- Left: CT. Right: PSMA PET, same axial level, [18F]PSMA-1007 tracer
- slice 121 of 421
- PET matrix 200×200, 4.1 mm in-plane voxel size
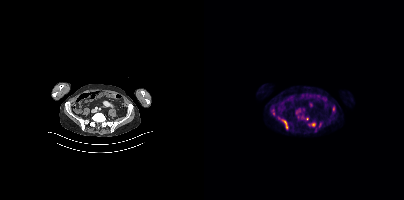
Findings: Coordinates are pixels of the whole 404×200 image, on the PET (right) panel. PSMA-avid tumor lesion bounding box (x0, y0)-(x1, y1): (281, 119)-(288, 129). Small PSMA-avid focus (2 to 4 PET voxels across) near (center x, center y): (273, 113).